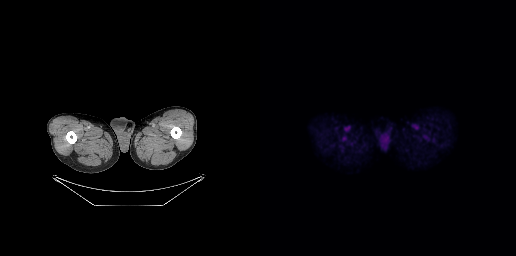
No tumor lesions annotated on this slice.
modality: PSMA PET/CT | tracer: 18F-PSMA | view: axial